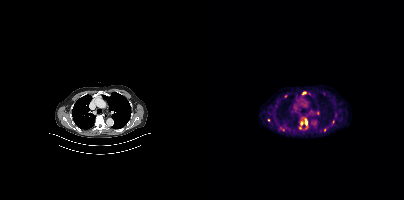
modality: PSMA PET/CT | tracer: 18F-PSMA | view: axial
Coordinates are pixels of the whole 404×200 image, on the PET (right) panel. (showing 7 of 9 foci) PSMA-avid tumor lesion bounding boxes (x1, y1, x2, y2): x1=305 y1=118 x2=307 y2=125; x1=302 y1=92 x2=306 y2=94; x1=300 y1=121 x2=303 y2=125. Small PSMA-avid foci (2 to 4 PET voxels across) near (center x, center y): (324, 130); (268, 120); (285, 96); (300, 127).